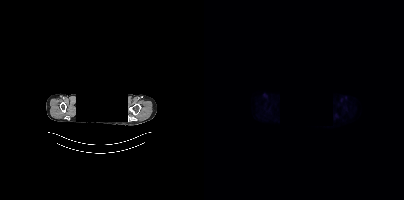
{"image_size":[404,200],"boxes_on":"pet_panel","coord_format":"x0,y0,x1,y1","psma_avid_lesions":false,"modality":"PSMA PET/CT","view":"axial","tracer":"18F","de-identification":"rectangular block over head set to black"}